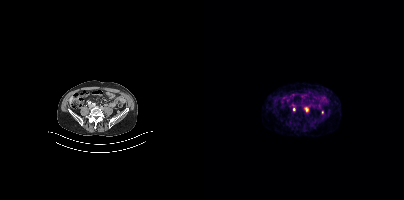
Coordinates are pixels of the whole 404×200 image, on the PET (right) panel. PSMA-avid tumor lesion bounding boxes (partial; 1 more focus not listed):
| # | x0 | y0 | x1 | y1 |
|---|---|---|---|---|
| 1 | 305 | 107 | 308 | 111 |
Small PSMA-avid focus (2 to 4 PET voxels across) near (center x, center y): (294, 109).
Paired axial CT (left) and PSMA PET (right), 68Ga-PSMA tracer. Acquired on Siemens Biograph mCT Flow 20. PET matrix 200×200, 4.1 mm in-plane voxel size.